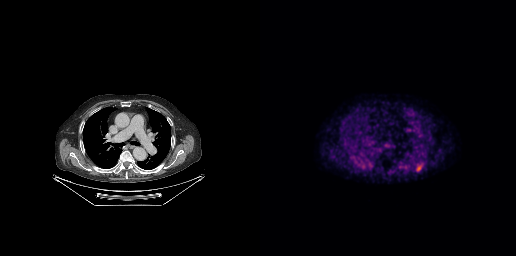
modality: PSMA PET/CT | tracer: 18F-PSMA | view: axial
Coordinates are pixels of the whole 516×256 image, on the PET (right) panel. PSMA-avid tumor lesion bounding box (x1, y1, x2, y2): x1=416 y1=163 x2=422 y2=171.